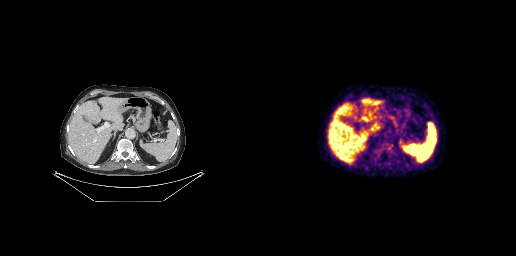
modality: PSMA PET/CT | tracer: 18F-PSMA | view: axial
Negative for PSMA-avid disease on this slice.